Left: CT. Right: PSMA PET, same axial level, 18F-PSMA tracer. PET matrix 200×200, 4.1 mm in-plane voxel size.
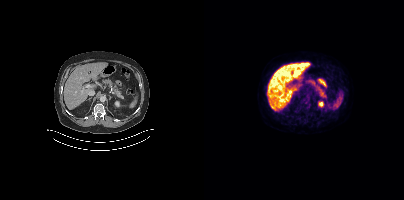
Coordinates are pixels of the whole 404×200 image, on the PET (right) panel. (showing 1 of 2 foci) Small PSMA-avid focus (2 to 4 PET voxels across) near (center x, center y): (297, 111).